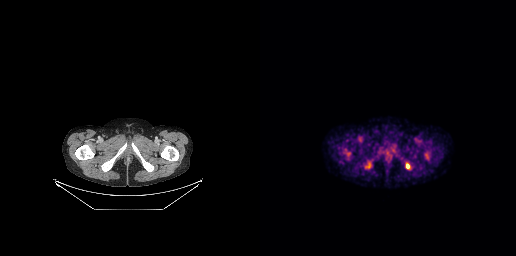
Technique: Paired axial CT (left) and PSMA PET (right), 18F-PSMA tracer.
Findings: Coordinates are pixels of the whole 516×256 image, on the PET (right) panel. PSMA-avid tumor lesion bounding box (x0, y0)-(x1, y1): (365, 163)-(368, 167). Small PSMA-avid focus (2 to 4 PET voxels across) near (center x, center y): (407, 165).